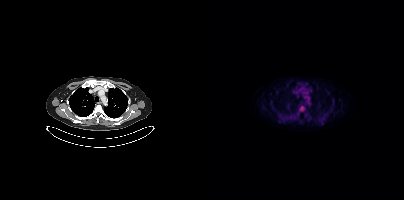
Left: CT. Right: PSMA PET, same axial level, [18F]PSMA-1007 tracer. Acquired on Siemens Biograph mCT Flow 20. Slice position z = -1027 mm. PET matrix 200×200, 4.1 mm in-plane voxel size.
Coordinates are pixels of the whole 404×200 image, on the PET (right) panel. PSMA-avid tumor lesion bounding boxes (partial; 1 more focus not listed):
| # | x0 | y0 | x1 | y1 |
|---|---|---|---|---|
| 1 | 299 | 106 | 304 | 111 |